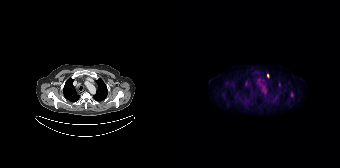
Two-panel axial: CT | PSMA PET, 18F-PSMA tracer. Coordinates are pixels of the whole 340×168 image, on the PET (right) panel. (showing 2 of 3 foci) PSMA-avid tumor lesion bounding box (x0, y0)-(x1, y1): (291, 92)-(293, 96). Small PSMA-avid focus (2 to 4 PET voxels across) near (center x, center y): (268, 75).